Two-panel axial: CT | PSMA PET, 18F tracer. Acquired on Siemens Biograph mCT Flow 20.
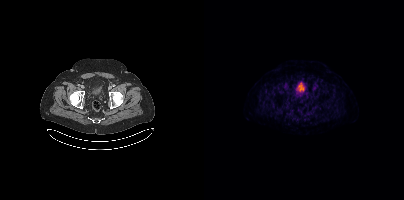
This slice has no annotated PSMA-avid lesion.